Two-panel axial: CT | PSMA PET, 68Ga tracer. Slice position z = -428 mm. PET matrix 256×256, 2.7 mm in-plane voxel size.
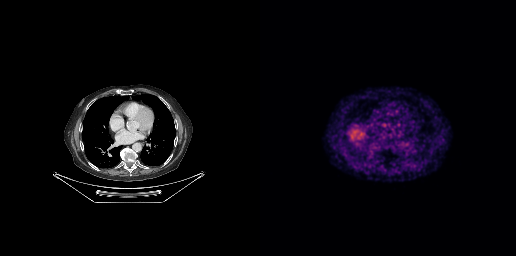
No PSMA-avid tumor lesions on this slice.